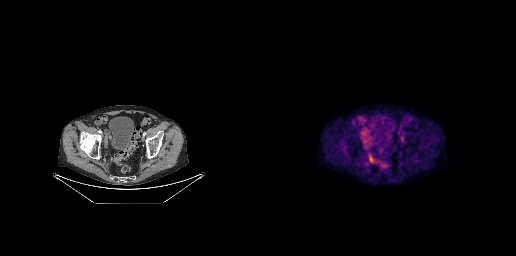
modality: PSMA PET/CT | tracer: 18F-PSMA | view: axial | PET matrix: 256×256
Only PSMA-avid lesion pieces thinner than 2 PET voxels on this slice (not listed).